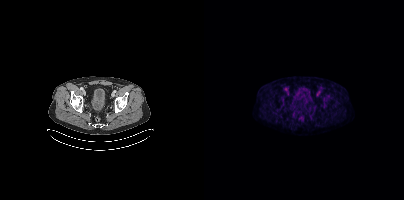
Negative for PSMA-avid disease on this slice.